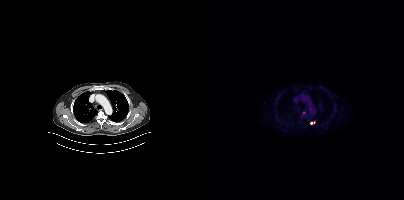
Technique: Left: CT. Right: PSMA PET, same axial level, 18F-PSMA tracer.
Findings: Only PSMA-avid lesion pieces thinner than 2 PET voxels on this slice (not listed).